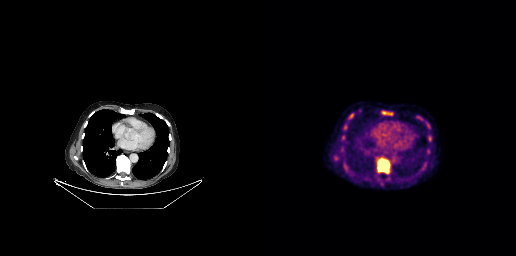
modality: PSMA PET/CT | tracer: 18F | view: axial | PET matrix: 256×256
Coordinates are pixels of the whole 516×256 image, on the PET (right) panel. PSMA-avid tumor lesion bounding boxes (x0,y0,x1,y1): [377,158,389,173]; [381,111,392,115]; [348,113,354,119]; [344,124,347,129]; [427,123,429,127]. Small PSMA-avid foci (2 to 4 PET voxels across) near (center x, center y): (429, 137); (343, 137); (359, 110); (335, 158).